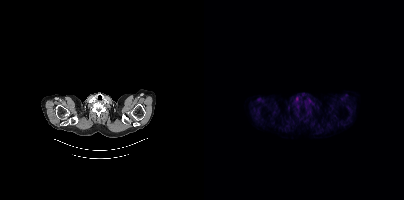
{"modality":"PSMA PET/CT","view":"axial","tracer":"18F-PSMA","image_size":[404,200],"boxes_on":"pet_panel","coord_format":"x0,y0,x1,y1","psma_avid_lesions":false}